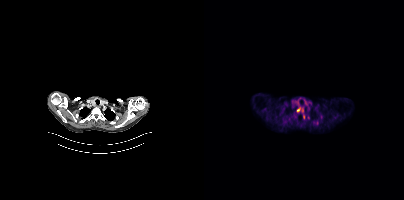
Findings: Coordinates are pixels of the whole 404×200 image, on the PET (right) panel. (showing 1 of 2 foci) Small PSMA-avid focus (2 to 4 PET voxels across) near (center x, center y): (298, 109).
Technique: Paired axial CT (left) and PSMA PET (right), [18F]PSMA-1007 tracer. acquired on Siemens Biograph mCT Flow 20. PET matrix 200×200, 4.1 mm in-plane voxel size.